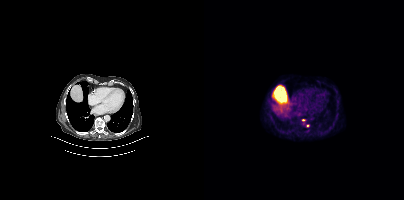
Coordinates are pixels of the whole 404×200 image, on the PET (right) panel. Small PSMA-avid foci (2 to 4 PET voxels across) near (center x, center y): (303, 119), (307, 125). Two-panel axial: CT | PSMA PET, [18F]PSMA-1007 tracer. Slice 240 of 427. PET matrix 200×200, 4.1 mm in-plane voxel size.